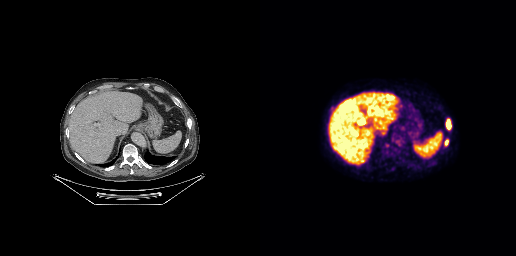
Findings: Coordinates are pixels of the whole 516×256 image, on the PET (right) panel. PSMA-avid tumor lesion bounding boxes (x0, y0)-(x1, y1): (446, 118)-(451, 129) | (444, 139)-(448, 146).
Technique: Two-panel axial: CT | PSMA PET, 18F-PSMA tracer. acquired on GE Discovery 690. slice 160 of 263.